- Paired axial CT (left) and PSMA PET (right), 68Ga tracer
- slice 183 of 227
- PET matrix 256×256, 2.7 mm in-plane voxel size
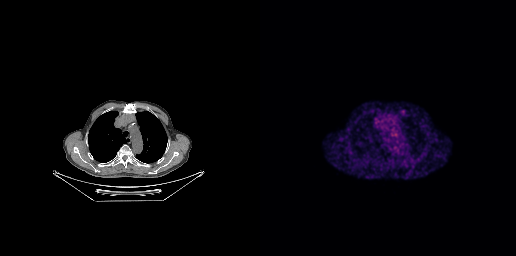
Findings: No PSMA-avid tumor lesions on this slice.